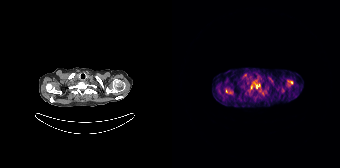
- Paired axial CT (left) and PSMA PET (right), 68Ga tracer
Findings: Coordinates are pixels of the whole 340×168 image, on the PET (right) panel. (showing 4 of 8 foci) PSMA-avid tumor lesion bounding box (x1, y1, x2, y2): x1=256 y1=84 x2=259 y2=88. Small PSMA-avid foci (2 to 4 PET voxels across) near (center x, center y): (291, 82); (230, 91); (226, 91).